modality: PSMA PET/CT | tracer: 18F-PSMA | view: axial
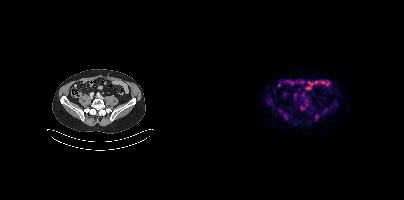
No PSMA-avid tumor lesions on this slice.